modality: PSMA PET/CT | tracer: [18F]PSMA-1007 | view: axial
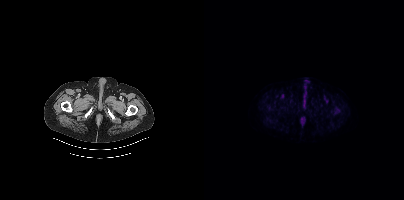
Coordinates are pixels of the whole 404×200 image, on the PET (right) panel. Small PSMA-avid focus (2 to 4 PET voxels across) near (center x, center y): (337, 110).